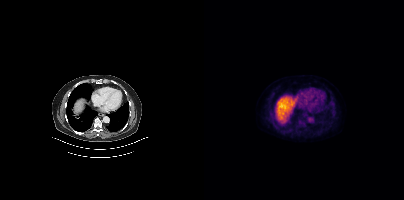
Findings: No tumor lesions annotated on this slice.
Technique: Left: CT. Right: PSMA PET, same axial level, 18F-PSMA tracer. acquired on Siemens Biograph mCT Flow 20. PET matrix 200×200, 4.1 mm in-plane voxel size.